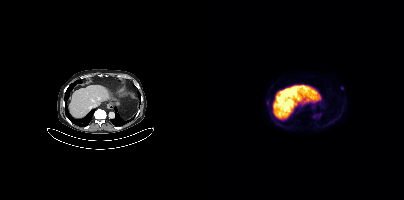
Findings: Coordinates are pixels of the whole 404×200 image, on the PET (right) panel. Small PSMA-avid foci (2 to 4 PET voxels across) near (center x, center y): (267, 102); (342, 88).
Technique: Left: CT. Right: PSMA PET, same axial level, [18F]PSMA-1007 tracer. slice position z = -670 mm.